modality: PSMA PET/CT | tracer: [18F]PSMA-1007 | view: axial
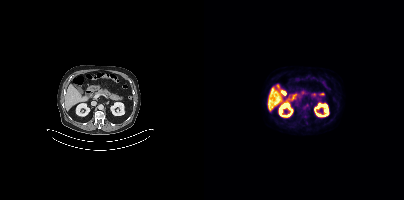
No PSMA-avid tumor lesions on this slice.